Two-panel axial: CT | PSMA PET, 18F tracer. Acquired on Siemens Biograph mCT Flow 20.
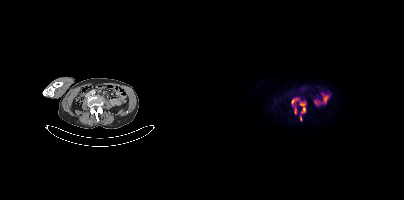
Coordinates are pixels of the whole 404×200 image, on the PET (right) panel. PSMA-avid tumor lesion bounding box (x0, y0)-(x1, y1): (292, 100)-(305, 120).